- Paired axial CT (left) and PSMA PET (right), [68Ga]Ga-PSMA-11 tracer
- acquired on Siemens Biograph 64-4R TruePoint
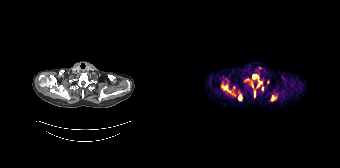
Findings: Coordinates are pixels of the whole 340×168 image, on the PET (right) panel. (showing 10 of 11 foci) PSMA-avid tumor lesion bounding boxes (x1, y1, x2, y2): x1=257 y1=79 x2=262 y2=87; x1=222 y1=85 x2=227 y2=89; x1=226 y1=89 x2=232 y2=94; x1=252 y1=75 x2=256 y2=79; x1=238 y1=95 x2=241 y2=100; x1=232 y1=85 x2=235 y2=89; x1=254 y1=91 x2=255 y2=97; x1=272 y1=96 x2=274 y2=100. Small PSMA-avid foci (2 to 4 PET voxels across) near (center x, center y): (262, 88); (252, 85).